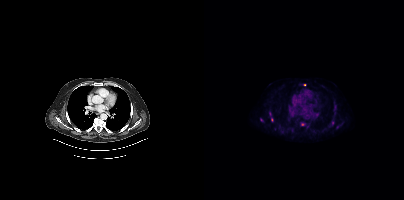
Coordinates are pixels of the whole 404×200 image, on the PET (right) panel. (showing 3 of 7 foci) Small PSMA-avid foci (2 to 4 PET voxels across) near (center x, center y): (332, 122) (304, 84) (271, 120).